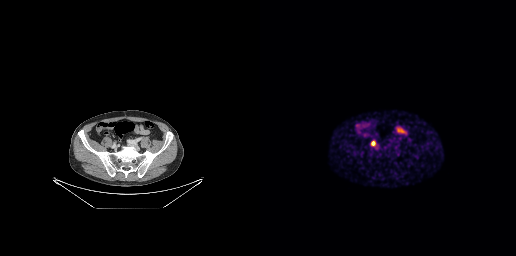
- Paired axial CT (left) and PSMA PET (right), 68Ga-PSMA tracer
- acquired on GE Discovery 690
- slice 63 of 227
Findings: Coordinates are pixels of the whole 516×256 image, on the PET (right) panel. PSMA-avid tumor lesion bounding box (x0, y0)-(x1, y1): (371, 141)-(375, 145).